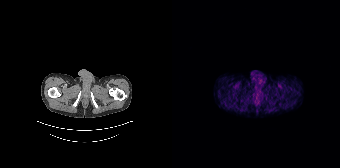
modality: PSMA PET/CT | tracer: 68Ga-PSMA | view: axial
No PSMA-avid tumor lesions on this slice.